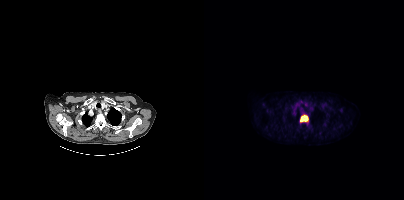
Coordinates are pixels of the whole 404×200 image, on the PET (right) panel. PSMA-avid tumor lesion bounding box (x0,y0,x1,y1): [300,114,308,122].